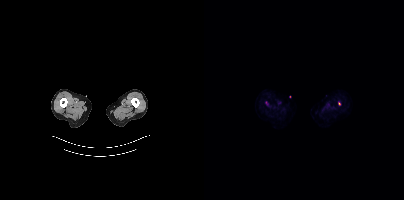
{"image_size":[404,200],"boxes_on":"pet_panel","coord_format":"x0,y0,x1,y1","partial":true,"lesion_bboxes":[],"small_foci_centers":[[339,103]],"modality":"PSMA PET/CT","view":"axial","tracer":"18F"}